Two-panel axial: CT | PSMA PET, 18F-PSMA tracer.
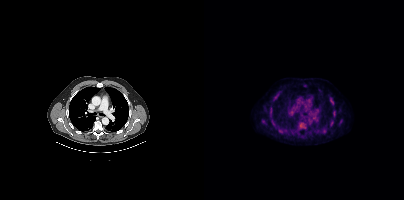
Coordinates are pixels of the whole 404×200 image, on the PET (right) panel. (showing 1 of 4 foci) Small PSMA-avid focus (2 to 4 PET voxels across) near (center x, center y): (270, 108).